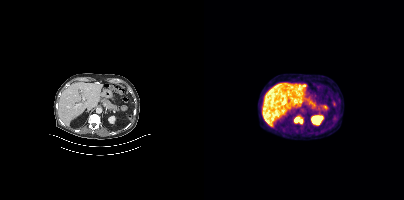
Two-panel axial: CT | PSMA PET, 18F tracer. PET matrix 200×200, 4.1 mm in-plane voxel size.
Coordinates are pixels of the whole 404×200 image, on the PET (right) panel. PSMA-avid tumor lesion bounding boxes:
| # | x0 | y0 | x1 | y1 |
|---|---|---|---|---|
| 1 | 294 | 117 | 302 | 123 |